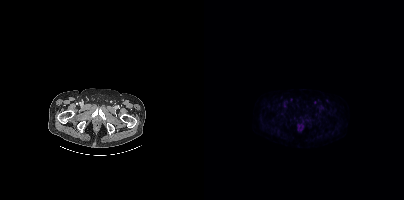
Technique: Paired axial CT (left) and PSMA PET (right), 18F tracer. slice position z = -1589 mm.
Findings: No PSMA-avid tumor lesions on this slice.